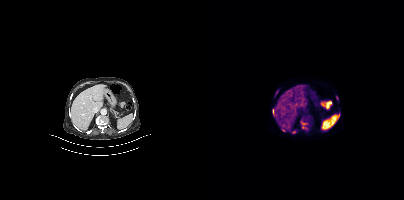
Coordinates are pixels of the whole 404×200 image, on the PET (right) panel. (showing 5 of 6 foci) PSMA-avid tumor lesion bounding boxes (x0, y0)-(x1, y1): (302, 127)-(307, 131) | (272, 109)-(274, 114). Small PSMA-avid foci (2 to 4 PET voxels across) near (center x, center y): (293, 131) | (277, 91) | (283, 130).